- Left: CT. Right: PSMA PET, same axial level, 18F-PSMA tracer
- PET matrix 200×200, 4.1 mm in-plane voxel size
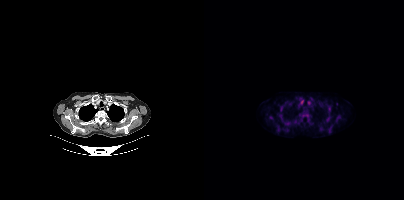
Findings: Coordinates are pixels of the whole 404×200 image, on the PET (right) panel. PSMA-avid tumor lesion bounding box (x0,y0,x1,y1): [280,106,282,110]. Small PSMA-avid foci (2 to 4 PET voxels across) near (center x, center y): (329, 109); (280, 116); (271, 117).